Technique: Paired axial CT (left) and PSMA PET (right), 18F tracer. slice 124 of 427. PET matrix 200×200, 4.1 mm in-plane voxel size.
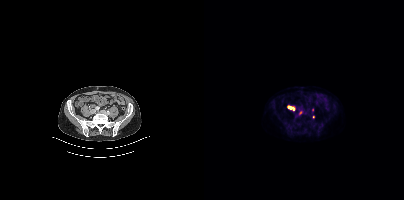
Findings: Coordinates are pixels of the whole 404×200 image, on the PET (right) panel. PSMA-avid tumor lesion bounding box (x0, y0)-(x1, y1): (287, 105)-(294, 110). Small PSMA-avid foci (2 to 4 PET voxels across) near (center x, center y): (313, 117) / (312, 109) / (300, 112).